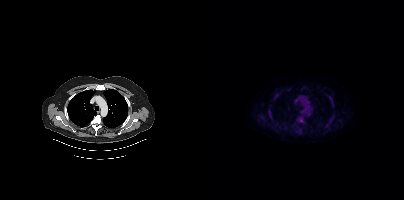
Two-panel axial: CT | PSMA PET, [18F]PSMA-1007 tracer. PET matrix 200×200, 4.1 mm in-plane voxel size. Coordinates are pixels of the whole 404×200 image, on the PET (right) panel. (showing 10 of 11 foci) PSMA-avid tumor lesion bounding boxes (x0,y0,x1,y1): [298,116,305,124], [297,129,302,134], [274,94,279,98], [268,110,271,116], [328,96,332,102], [328,116,334,122], [275,122,278,127]. Small PSMA-avid foci (2 to 4 PET voxels across) near (center x, center y): (261, 118), (283, 129), (273, 122).